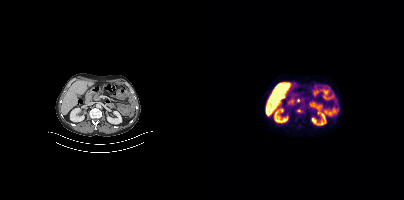
Findings: Coordinates are pixels of the whole 404×200 image, on the PET (right) panel. PSMA-avid tumor lesion bounding box (x1, y1, x2, y2): x1=297 y1=109 x2=302 y2=112.
- Paired axial CT (left) and PSMA PET (right), 18F tracer